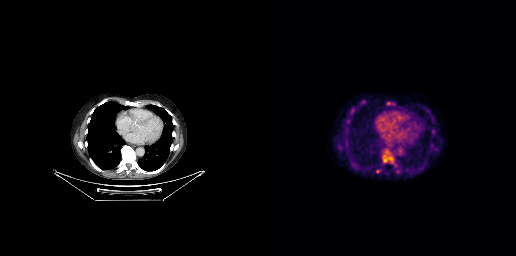
- Paired axial CT (left) and PSMA PET (right), 18F-PSMA tracer
Findings: Coordinates are pixels of the whole 516×256 image, on the PET (right) panel. (showing 1 of 2 foci) Small PSMA-avid focus (2 to 4 PET voxels across) near (center x, center y): (377, 171).